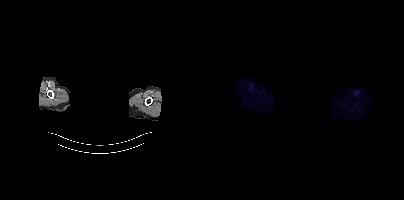
modality: PSMA PET/CT | tracer: 18F-PSMA | view: axial | de-identification: privacy mask over head
Negative for PSMA-avid disease on this slice.